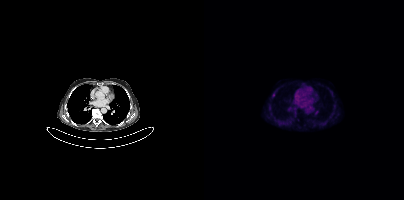
No PSMA-avid tumor lesions on this slice. Left: CT. Right: PSMA PET, same axial level, [18F]PSMA-1007 tracer. Slice position z = -410 mm.